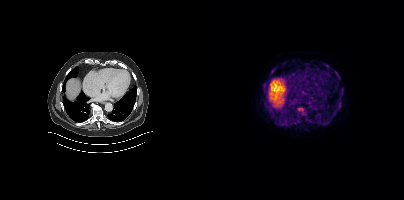
Findings: Coordinates are pixels of the whole 404×200 image, on the PET (right) panel. (showing 7 of 8 foci) PSMA-avid tumor lesion bounding boxes (x0, y0)-(x1, y1): (322, 119)-(329, 125) / (298, 108)-(303, 111) / (337, 106)-(340, 110) / (325, 64)-(329, 67). Small PSMA-avid foci (2 to 4 PET voxels across) near (center x, center y): (341, 93) / (265, 90) / (336, 73).
- Left: CT. Right: PSMA PET, same axial level, 18F tracer
- slice 281 of 454